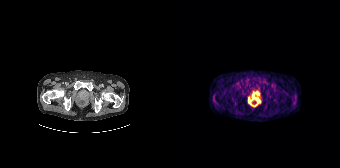
Coordinates are pixels of the whole 340×168 image, on the PET (right) panel. PSMA-avid tumor lesion bounding box (x0,y0,x1,y1): [256,98,259,103]. Small PSMA-avid foci (2 to 4 PET voxels across) near (center x, center y): (248, 100) (257, 92) (253, 96).